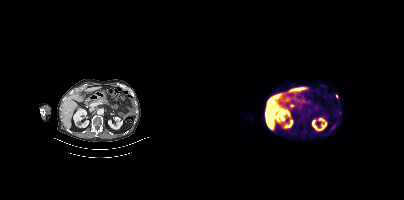
Coordinates are pixels of the whole 404×200 image, on the PET (right) panel. PSMA-avid tumor lesion bounding box (x1, y1, x2, y2): x1=336 y1=94 x2=338 y2=98.